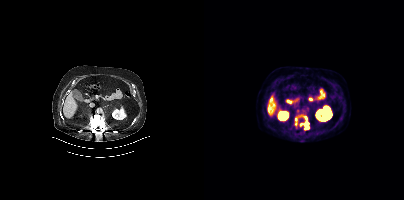
Coordinates are pixels of the whole 404×200 image, on the PET (right) panel. PSMA-avid tumor lesion bounding box (x0,y0,x1,y1): [298,114,307,121]. Small PSMA-avid foci (2 to 4 PET voxels across) near (center x, center y): (301, 124), (306, 127), (295, 119), (295, 123), (306, 123). Left: CT. Right: PSMA PET, same axial level, 18F-PSMA tracer.